modality: PSMA PET/CT | tracer: 18F | view: axial | PET matrix: 200×200
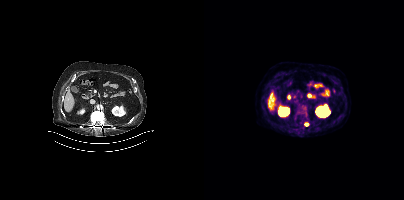
Coordinates are pixels of the whole 404×200 image, on the PET (right) panel. Small PSMA-avid focus (2 to 4 PET voxels across) near (center x, center y): (306, 124).